Paired axial CT (left) and PSMA PET (right), 18F tracer. Acquired on Siemens Biograph mCT Flow 20. Slice 313 of 389.
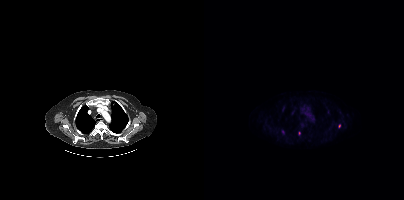
Only PSMA-avid lesion pieces thinner than 2 PET voxels on this slice (not listed).